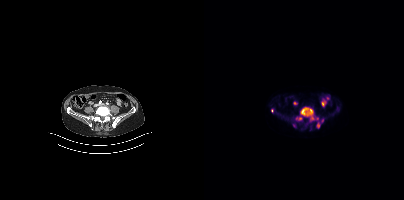
Coordinates are pixels of the whole 404×200 image, on the PET (right) panel. PSMA-avid tumor lesion bounding boxes (x0,y0,x1,y1): [294,108,314,121] [292,123,296,127] [317,123,319,128]. Small PSMA-avid foci (2 to 4 PET voxels across) near (center x, center y): (272, 110) (317, 118) (322, 120).
modality: PSMA PET/CT | tracer: 18F-PSMA | view: axial